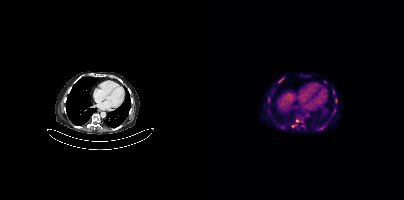
Coordinates are pixels of the whole 404×200 image, on the PET (right) panel. (showing 6 of 7 foci) PSMA-avid tumor lesion bounding box (x0,y0,x1,y1): [278,78,283,82]. Small PSMA-avid foci (2 to 4 PET voxels across) near (center x, center y): (297, 120); (333, 92); (335, 100); (292, 126); (334, 110).